Left: CT. Right: PSMA PET, same axial level, [18F]PSMA-1007 tracer. Slice position z = -598 mm.
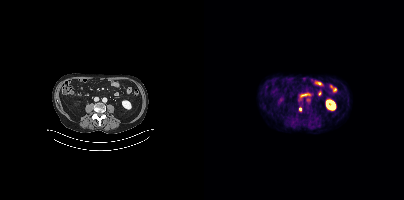
Coordinates are pixels of the whole 404×200 image, on the PET (right) panel. PSMA-avid tumor lesion bounding box (x0,y0,x1,y1): [299,107,301,111].